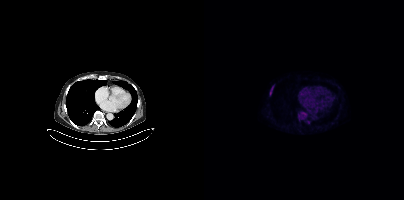
Coordinates are pixels of the whole 404×200 image, on the PET (right) panel. PSMA-avid tumor lesion bounding box (x1, y1, x2, y2): x1=270 y1=86 x2=273 y2=94. Small PSMA-avid focus (2 to 4 PET voxels across) near (center x, center y): (304, 113). Two-panel axial: CT | PSMA PET, 18F tracer. Slice position z = 178 mm. PET matrix 200×200, 4.1 mm in-plane voxel size.